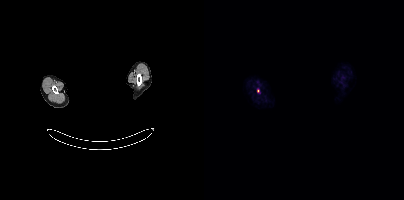
Left: CT. Right: PSMA PET, same axial level, 18F-PSMA tracer. PET matrix 200×200, 4.1 mm in-plane voxel size. Face de-identified by blanking a block of the head. Coordinates are pixels of the whole 404×200 image, on the PET (right) panel. Small PSMA-avid focus (2 to 4 PET voxels across) near (center x, center y): (258, 90).